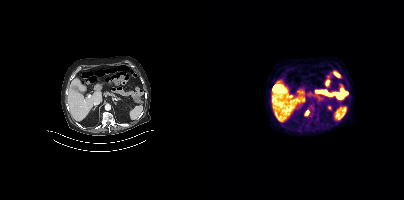
Technique: Two-panel axial: CT | PSMA PET, 18F-PSMA tracer. acquired on Siemens Biograph mCT Flow 20. slice 234 of 429. PET matrix 200×200, 4.1 mm in-plane voxel size.
Findings: Coordinates are pixels of the whole 404×200 image, on the PET (right) panel. PSMA-avid tumor lesion bounding box (x0, y0)-(x1, y1): (305, 110)-(308, 115).